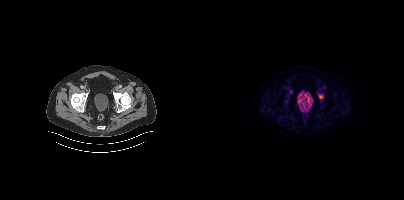
Coordinates are pixels of the whole 404×200 image, on the PET (right) panel. PSMA-avid tumor lesion bounding box (x0,y0,x1,y1): [319,95,323,98].
modality: PSMA PET/CT | tracer: [18F]PSMA-1007 | view: axial